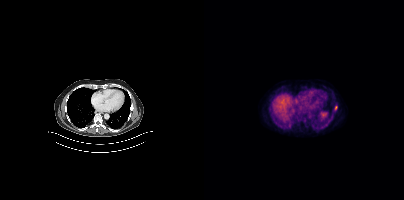
Coordinates are pixels of the whole 404×200 image, on the PET (right) panel. (showing 1 of 2 foci) PSMA-avid tumor lesion bounding box (x0, y0)-(x1, y1): (334, 105)-(337, 109).